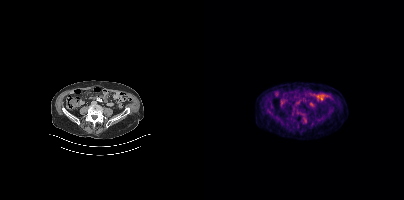
Negative for PSMA-avid disease on this slice.